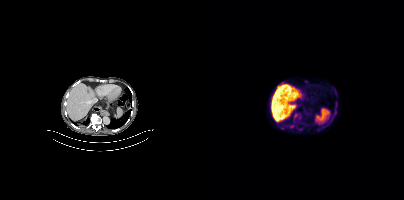
Coordinates are pixels of the whole 404×200 image, on the PET (right) panel. Small PSMA-avid foci (2 to 4 PET voxels across) near (center x, center y): (278, 85) / (295, 115).
modality: PSMA PET/CT | tracer: 18F | view: axial